Technique: Left: CT. Right: PSMA PET, same axial level, 18F tracer. PET matrix 200×200, 4.1 mm in-plane voxel size.
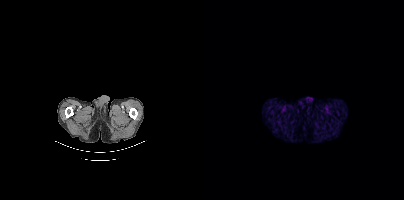
Findings: This slice has no annotated PSMA-avid lesion.